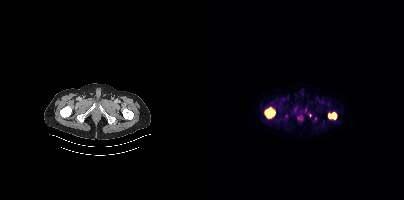
modality: PSMA PET/CT | tracer: 18F | view: axial | PET matrix: 200×200
Coordinates are pixels of the whole 404×200 image, on the PET (right) panel. PSMA-avid tumor lesion bounding boxes (x1, y1, x2, y2): x1=265 y1=107 x2=275 y2=118 / x1=328 y1=112 x2=336 y2=119.